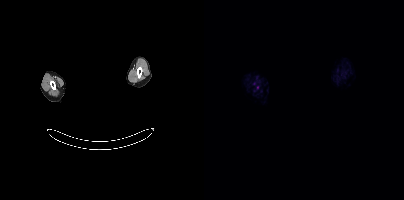
deidentification: rectangular block over head set to black | modality: PSMA PET/CT | tracer: 18F-PSMA | view: axial
Only PSMA-avid lesion pieces thinner than 2 PET voxels on this slice (not listed).